modality: PSMA PET/CT | tracer: 18F-PSMA | view: axial
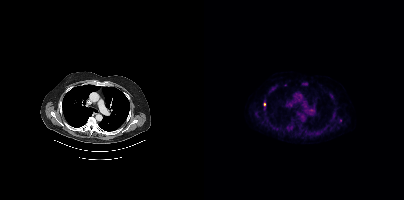
Coordinates are pixels of the whole 404×200 image, on the PET (right) panel. (showing 3 of 6 foci) PSMA-avid tumor lesion bounding box (x0,y0,x1,y1): [265,117,268,122]. Small PSMA-avid foci (2 to 4 PET voxels across) near (center x, center y): (288, 127); (264, 104).